Two-panel axial: CT | PSMA PET, 18F tracer. Acquired on GE Discovery 690.
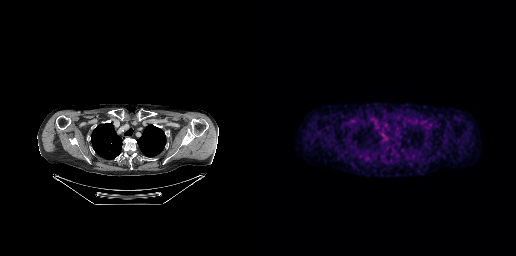
No PSMA-avid tumor lesions on this slice.